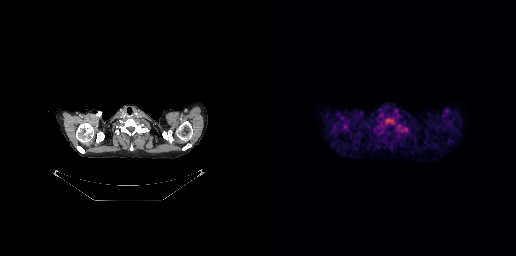
Coordinates are pixels of the whole 516×256 image, on the PET (right) panel. PSMA-avid tumor lesion bounding boxes:
| # | x0 | y0 | x1 | y1 |
|---|---|---|---|---|
| 1 | 385 | 119 | 394 | 124 |
Left: CT. Right: PSMA PET, same axial level, 18F tracer. Acquired on GE Discovery 690. PET matrix 256×256, 2.7 mm in-plane voxel size.